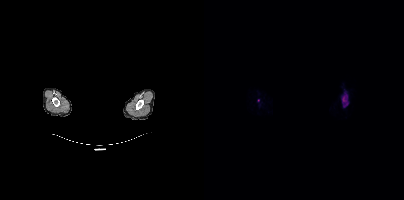
{"modality":"PSMA PET/CT","view":"axial","tracer":"18F-PSMA","image_size":[404,200],"boxes_on":"pet_panel","coord_format":"x0,y0,x1,y1","de-identification":"privacy mask over head","lesion_bboxes":[[342,93,348,107]],"small_foci_centers":[[258,100]]}